Left: CT. Right: PSMA PET, same axial level, [18F]PSMA-1007 tracer. Acquired on GE Discovery 690. Slice position z = -911 mm.
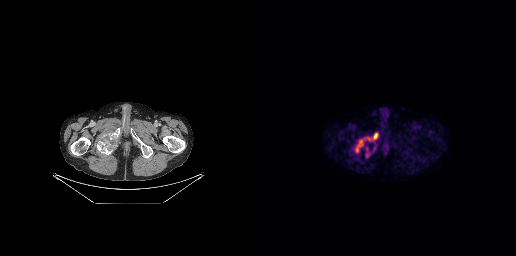
Coordinates are pixels of the whole 516×256 image, on the PET (right) panel. PSMA-avid tumor lesion bounding boxes:
| # | x0 | y0 | x1 | y1 |
|---|---|---|---|---|
| 1 | 355 | 132 | 378 | 153 |
| 2 | 366 | 153 | 369 | 157 |
Small PSMA-avid foci (2 to 4 PET voxels across) near (center x, center y): (366, 148); (374, 148).